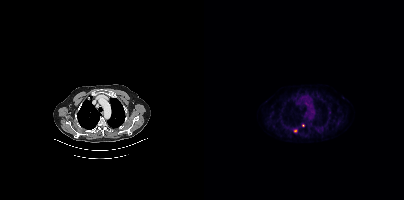
modality: PSMA PET/CT | tracer: [18F]PSMA-1007 | view: axial
Only PSMA-avid lesion pieces thinner than 2 PET voxels on this slice (not listed).